Technique: Two-panel axial: CT | PSMA PET, 68Ga-PSMA tracer. PET matrix 200×200, 4.1 mm in-plane voxel size.
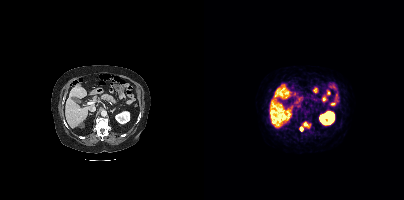
Findings: Coordinates are pixels of the whole 404×200 image, on the PET (right) panel. PSMA-avid tumor lesion bounding box (x0,y0,x1,y1): [299,121,310,130].